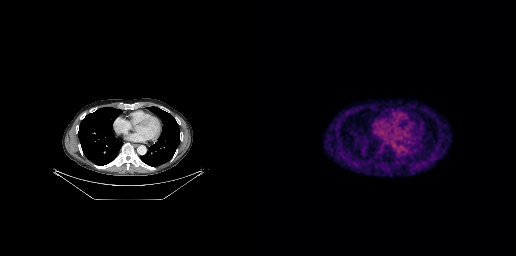
No tumor lesions annotated on this slice.
modality: PSMA PET/CT | tracer: 68Ga | view: axial